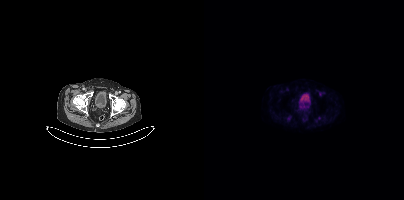
Technique: Left: CT. Right: PSMA PET, same axial level, 18F tracer. PET matrix 200×200, 4.1 mm in-plane voxel size.
Findings: This slice has no annotated PSMA-avid lesion.